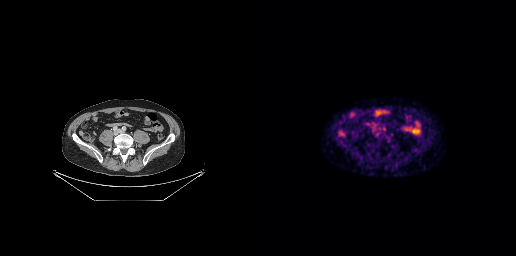
{"modality":"PSMA PET/CT","view":"axial","tracer":"18F-PSMA","image_size":[516,256],"boxes_on":"pet_panel","coord_format":"x0,y0,x1,y1","lesion_bboxes":[],"small_foci_centers":[[378,128]]}